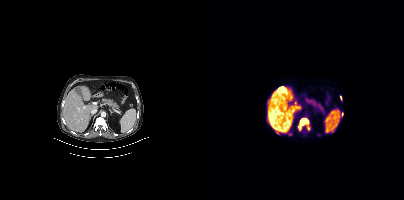
Coordinates are pixels of the whole 404×200 image, on the PET (right) panel. PSMA-avid tumor lesion bounding box (x0,y0,x1,y1): [300,118,309,130]. Small PSMA-avid foci (2 to 4 PET voxels across) near (center x, center y): (340, 98), (342, 114).
modality: PSMA PET/CT | tracer: [18F]PSMA-1007 | view: axial